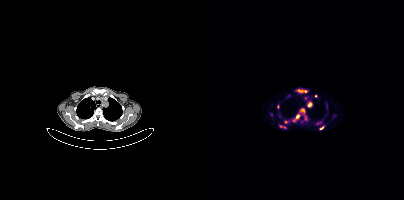
Left: CT. Right: PSMA PET, same axial level, 68Ga-PSMA tracer. Slice position z = -607 mm.
Coordinates are pixels of the whole 404×200 image, on the PET (right) panel. PSMA-avid tumor lesion bounding boxes (partial; 3 more foci not listed):
| # | x0 | y0 | x1 | y1 |
|---|---|---|---|---|
| 1 | 298 | 90 | 307 | 92 |
| 2 | 308 | 101 | 311 | 106 |
| 3 | 294 | 115 | 299 | 119 |
Small PSMA-avid foci (2 to 4 PET voxels across) near (center x, center y): (278, 106); (322, 127); (303, 110); (315, 96); (285, 121); (271, 114).